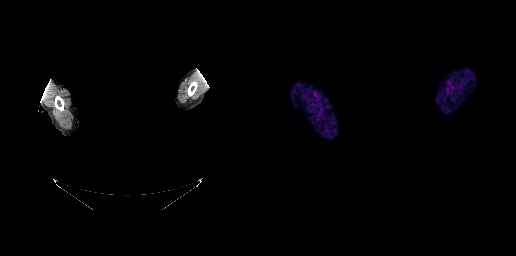
Paired axial CT (left) and PSMA PET (right), 18F-PSMA tracer. Privacy masking over the head, with the pixels inside a rectangle set to black. No tumor lesions annotated on this slice.